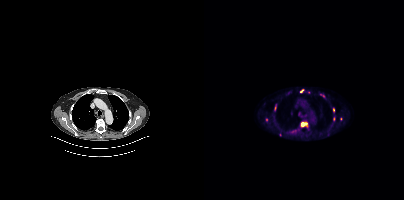
Findings: Coordinates are pixels of the whole 404×200 image, on the PET (right) panel. (showing 5 of 10 foci) PSMA-avid tumor lesion bounding box (x1, y1, x2, y2): x1=301 y1=122 x2=306 y2=126. Small PSMA-avid foci (2 to 4 PET voxels across) near (center x, center y): (301, 90) / (322, 95) / (333, 109) / (266, 119).
- Paired axial CT (left) and PSMA PET (right), 18F tracer